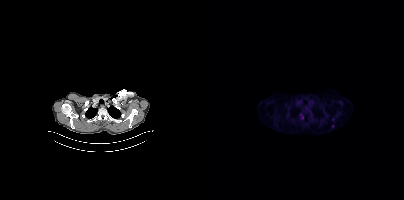
Findings: Coordinates are pixels of the whole 404×200 image, on the PET (right) panel. Small PSMA-avid foci (2 to 4 PET voxels across) near (center x, center y): (301, 115) | (332, 126).
- Left: CT. Right: PSMA PET, same axial level, [18F]PSMA-1007 tracer
- acquired on Siemens Biograph mCT Flow 20
- slice 329 of 405
- PET matrix 200×200, 4.1 mm in-plane voxel size